Two-panel axial: CT | PSMA PET, [18F]PSMA-1007 tracer. Slice position z = -790 mm.
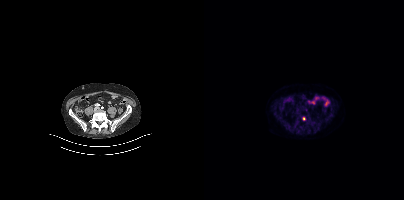
Coordinates are pixels of the whole 404×200 image, on the PET (right) panel. Small PSMA-avid focus (2 to 4 PET voxels across) near (center x, center y): (303, 118).